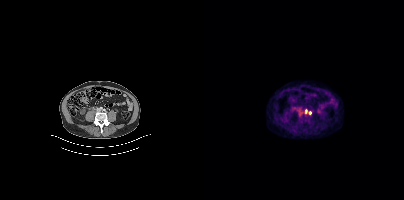
Coordinates are pixels of the whole 404×200 image, on the PET (right) panel. PSMA-avid tumor lesion bounding boxes (x1, y1, x2, y2): x1=296 y1=108 x2=301 y2=113 / x1=305 y1=109 x2=307 y2=113. Small PSMA-avid focus (2 to 4 PET voxels across) near (center x, center y): (310, 112).